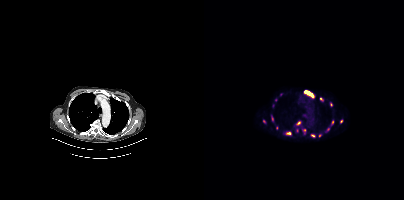
{"modality":"PSMA PET/CT","view":"axial","tracer":"68Ga-PSMA","image_size":[404,200],"boxes_on":"pet_panel","coord_format":"x0,y0,x1,y1","partial":true,"lesion_bboxes":[[304,91,313,96],[286,132,291,134],[311,134,315,137],[272,117,273,121],[331,121,333,125]],"small_foci_centers":[[298,122],[327,129],[277,127],[341,121],[304,130],[320,98],[319,135]]}